Paired axial CT (left) and PSMA PET (right), 18F-PSMA tracer. Acquired on Siemens Biograph mCT Flow 20. PET matrix 200×200, 4.1 mm in-plane voxel size.
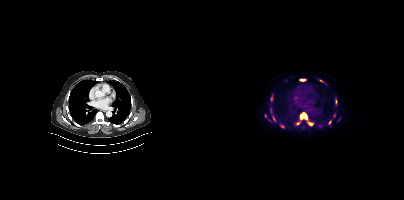
Coordinates are pixels of the whole 404×200 image, on the PET (right) panel. PSMA-avid tumor lesion bounding boxes:
| # | x0 | y0 | x1 | y1 |
|---|---|---|---|---|
| 1 | 300 | 113 | 307 | 119 |
| 2 | 300 | 79 | 305 | 80 |
| 3 | 271 | 94 | 272 | 101 |
| 4 | 335 | 100 | 336 | 105 |
Small PSMA-avid foci (2 to 4 PET voxels across) near (center x, center y): (310, 124); (281, 125); (273, 117); (334, 115); (321, 80); (265, 116); (270, 109); (329, 122); (297, 123).